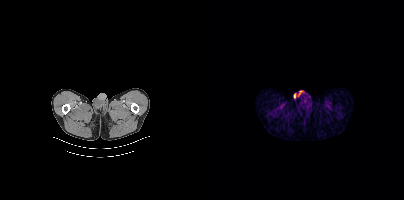
Negative for PSMA-avid disease on this slice.